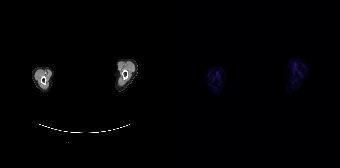
No PSMA-avid tumor lesions on this slice.
A rectangular block over the head has been blanked out for de-identification.